modality: PSMA PET/CT | tracer: 18F-PSMA | view: axial
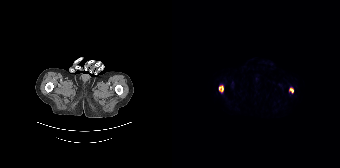
Coordinates are pixels of the whole 340×168 image, on the PET (right) panel. PSMA-avid tumor lesion bounding boxes (x0, y0)-(x1, y1): (218, 85)-(223, 92) | (289, 88)-(293, 92).